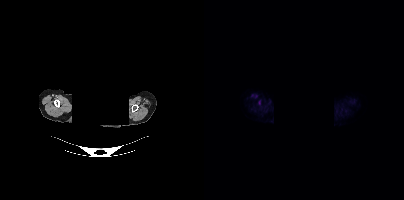
{"modality":"PSMA PET/CT","view":"axial","tracer":"18F","image_size":[404,200],"boxes_on":"pet_panel","coord_format":"x0,y0,x1,y1","psma_avid_lesions":false,"deidentification":"privacy mask over head"}